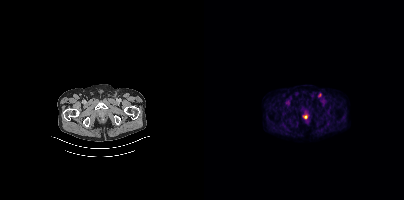
Two-panel axial: CT | PSMA PET, 18F-PSMA tracer. Acquired on Siemens Biograph mCT Flow 20. Slice position z = -812 mm. PET matrix 200×200, 4.1 mm in-plane voxel size.
Coordinates are pixels of the whole 404×200 image, on the PET (right) panel. PSMA-avid tumor lesion bounding boxes:
| # | x0 | y0 | x1 | y1 |
|---|---|---|---|---|
| 1 | 318 | 93 | 321 | 97 |
| 2 | 303 | 115 | 307 | 118 |